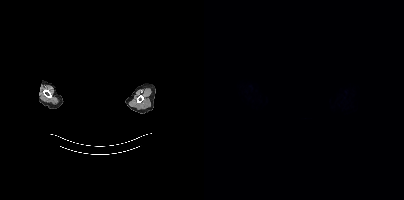
Head region blanked for anonymization (face removed). Left: CT. Right: PSMA PET, same axial level, 18F-PSMA tracer. Slice 369 of 395. PET matrix 200×200, 4.1 mm in-plane voxel size. This slice has no annotated PSMA-avid lesion.